Left: CT. Right: PSMA PET, same axial level, 18F tracer. Slice position z = -706 mm.
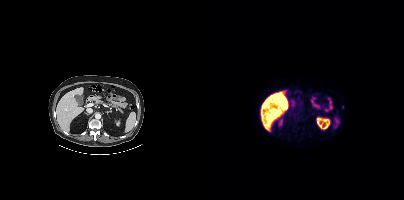
Coordinates are pixels of the whole 404×200 image, on the PET (right) panel. Small PSMA-avid focus (2 to 4 PET voxels across) near (center x, center y): (342, 106).